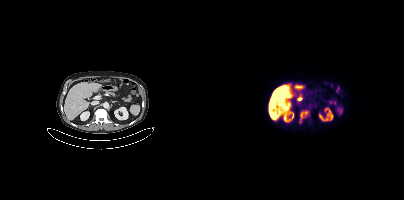
Coordinates are pixels of the whole 404×200 image, on the PET (right) panel. PSMA-avid tumor lesion bounding box (x1, y1, x2, y2): x1=300 y1=110 x2=308 y2=122.